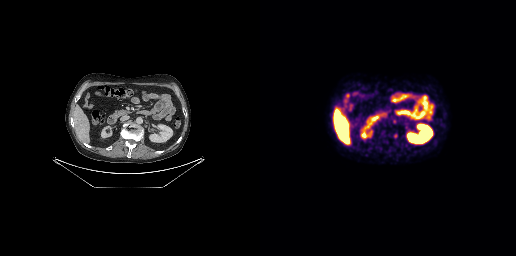
modality: PSMA PET/CT | tracer: 18F-PSMA | view: axial
Coordinates are pixels of the whole 516×256 image, on the PET (right) panel. PSMA-avid tumor lesion bounding box (x1, y1, x2, y2): x1=393 y1=133 x2=397 y2=138. Small PSMA-avid focus (2 to 4 PET voxels across) near (center x, center y): (394, 121).